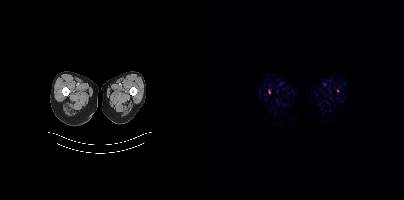
modality: PSMA PET/CT | tracer: [18F]PSMA-1007 | view: axial | PET matrix: 200×200
Coordinates are pixels of the whole 404×200 image, on the PET (right) panel. Small PSMA-avid foci (2 to 4 PET voxels across) near (center x, center y): (269, 91) / (337, 90).